Paired axial CT (left) and PSMA PET (right), 18F-PSMA tracer. Acquired on Siemens Biograph mCT Flow 20. Slice 93 of 344.
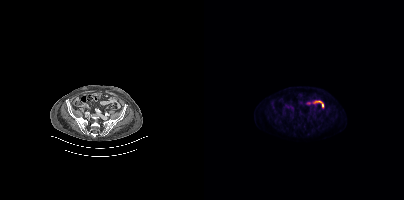
No PSMA-avid tumor lesions on this slice.